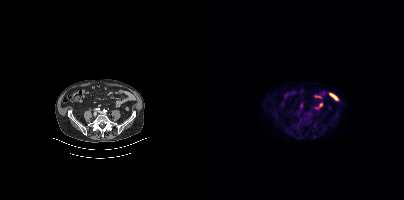
Two-panel axial: CT | PSMA PET, 18F-PSMA tracer. Acquired on Siemens Biograph mCT Flow 20. No PSMA-avid tumor lesions on this slice.